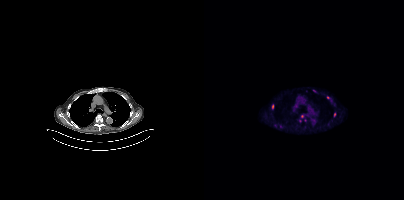
Paired axial CT (left) and PSMA PET (right), 18F-PSMA tracer. Acquired on Siemens Biograph mCT Flow 20. Slice 275 of 385.
Coordinates are pixels of the whole 404×200 image, on the PET (right) panel. PSMA-avid tumor lesion bounding boxes (partial; 3 more foci not listed):
| # | x0 | y0 | x1 | y1 |
|---|---|---|---|---|
| 1 | 272 | 105 | 273 | 109 |
Small PSMA-avid foci (2 to 4 PET voxels across) near (center x, center y): (328, 97); (334, 114); (302, 116); (314, 90).